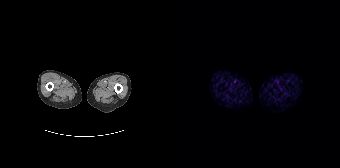
modality: PSMA PET/CT | tracer: 68Ga | view: axial
No PSMA-avid tumor lesions on this slice.